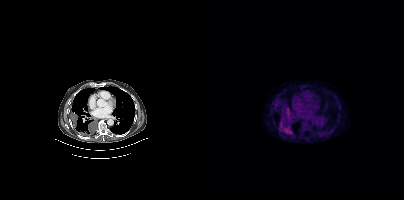
Findings: Coordinates are pixels of the whole 404×200 image, on the PET (right) panel. PSMA-avid tumor lesion bounding boxes (x0,y0,x1,y1): [279,122,291,134]; [285,108,292,115].
- Paired axial CT (left) and PSMA PET (right), 18F-PSMA tracer